- Two-panel axial: CT | PSMA PET, 18F-PSMA tracer
- PET matrix 200×200, 4.1 mm in-plane voxel size
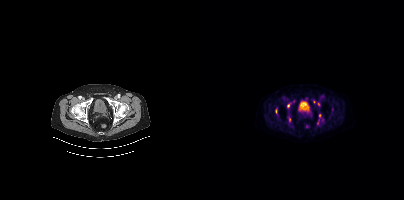
Findings: Coordinates are pixels of the whole 404×200 image, on the PET (right) panel. (showing 7 of 9 foci) PSMA-avid tumor lesion bounding boxes (x0,y0,x1,y1): [287,103,291,107] [317,119,319,124] [288,117,290,121] [275,109,276,113]. Small PSMA-avid foci (2 to 4 PET voxels across) near (center x, center y): (320, 115) (314, 102) (318, 103).